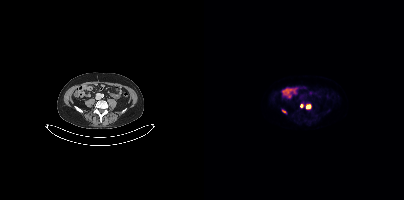
{"modality":"PSMA PET/CT","view":"axial","tracer":"18F-PSMA","image_size":[404,200],"boxes_on":"pet_panel","coord_format":"x0,y0,x1,y1","lesion_bboxes":[[306,104,310,108]],"small_foci_centers":[[283,111],[301,106]]}